Two-panel axial: CT | PSMA PET, 18F-PSMA tracer. Slice 157 of 263. PET matrix 256×256, 2.7 mm in-plane voxel size.
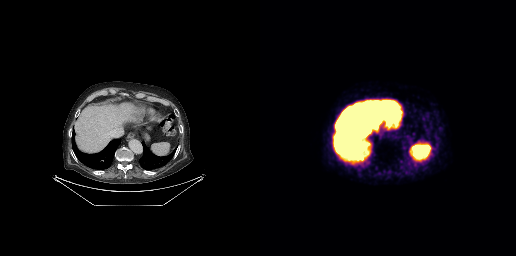
Negative for PSMA-avid disease on this slice.